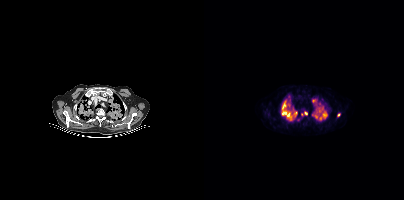
{"modality":"PSMA PET/CT","view":"axial","tracer":"[18F]PSMA-1007","image_size":[404,200],"boxes_on":"pet_panel","coord_format":"x0,y0,x1,y1","partial":true,"lesion_bboxes":[[282,101,291,119],[319,112,327,119],[312,99,317,104],[312,112,318,118],[294,112,296,116]],"small_foci_centers":[[305,113],[320,107],[319,110],[338,114],[288,96]]}